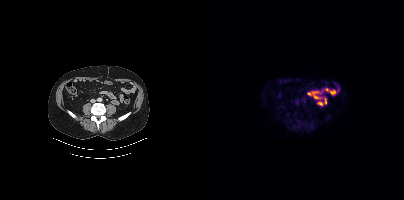
{"image_size":[404,200],"boxes_on":"pet_panel","coord_format":"x0,y0,x1,y1","partial":true,"lesion_bboxes":[],"small_foci_centers":[[307,110],[325,119],[300,125]],"modality":"PSMA PET/CT","view":"axial","tracer":"[18F]PSMA-1007"}